Two-panel axial: CT | PSMA PET, 18F tracer. Acquired on GE Discovery 690. PET matrix 256×256, 2.7 mm in-plane voxel size.
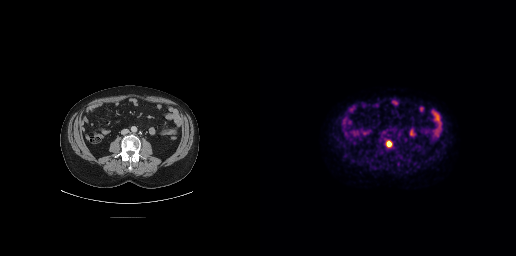
Coordinates are pixels of the whole 516×256 image, on the PET (right) panel. PSMA-avid tumor lesion bounding box (x0,y0,x1,y1): [386,140,392,147].